modality: PSMA PET/CT | tracer: [18F]PSMA-1007 | view: axial | PET matrix: 200×200
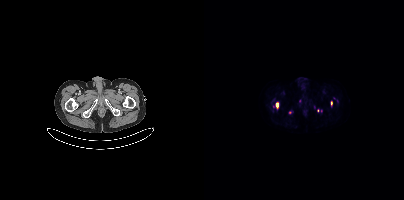
Coordinates are pixels of the whole 404×200 image, on the PET (right) panel. (showing 4 of 6 foci) PSMA-avid tumor lesion bounding boxes (x1, y1, x2, y2): x1=276 y1=103 x2=278 y2=107; x1=331 y1=101 x2=332 y2=105. Small PSMA-avid foci (2 to 4 PET voxels across) near (center x, center y): (318, 110); (290, 112).